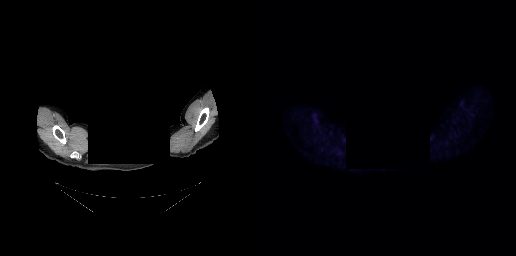
- any black rectangle over the head is a privacy mask, not anatomy
- Left: CT. Right: PSMA PET, same axial level, [18F]PSMA-1007 tracer
- acquired on GE Discovery 690
- slice 235 of 263
- PET matrix 256×256, 2.7 mm in-plane voxel size
Findings: Negative for PSMA-avid disease on this slice.